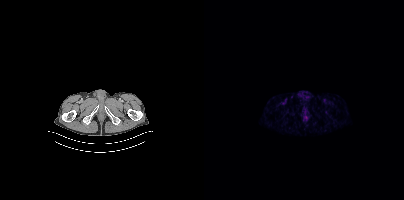
modality: PSMA PET/CT | tracer: 18F | view: axial | PET matrix: 200×200
No PSMA-avid tumor lesions on this slice.